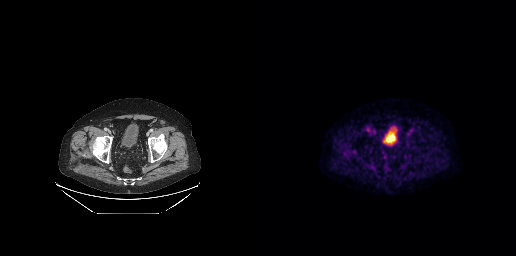
Two-panel axial: CT | PSMA PET, 18F tracer. Coordinates are pixels of the whole 516×256 image, on the PET (right) panel. (showing 2 of 3 foci) Small PSMA-avid foci (2 to 4 PET voxels across) near (center x, center y): (374, 131) / (367, 129).